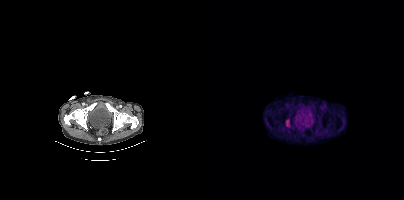
{"modality":"PSMA PET/CT","view":"axial","tracer":"18F","image_size":[404,200],"boxes_on":"pet_panel","coord_format":"x0,y0,x1,y1","lesion_bboxes":[[285,120,289,126]]}